Technique: Two-panel axial: CT | PSMA PET, [18F]PSMA-1007 tracer.
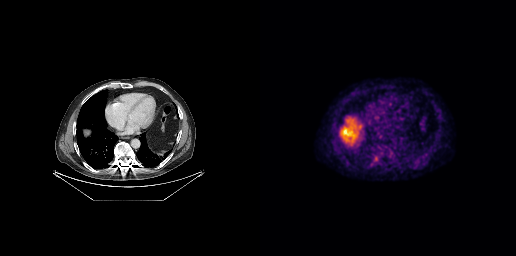
Findings: Coordinates are pixels of the whole 516×256 image, on the PET (right) panel. PSMA-avid tumor lesion bounding box (x0,y0,x1,y1): [374,156,377,161].